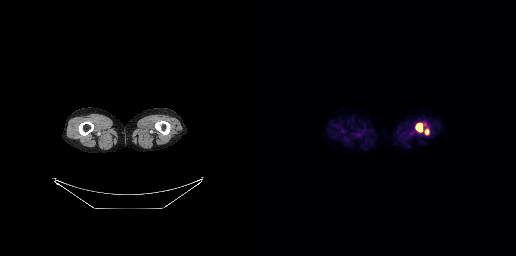
Technique: Paired axial CT (left) and PSMA PET (right), 18F tracer. PET matrix 256×256, 2.7 mm in-plane voxel size.
Findings: Coordinates are pixels of the whole 516×256 image, on the PET (right) panel. PSMA-avid tumor lesion bounding boxes (x1, y1, x2, y2): x1=415 y1=123 x2=422 y2=132 | x1=425 y1=129 x2=429 y2=134.